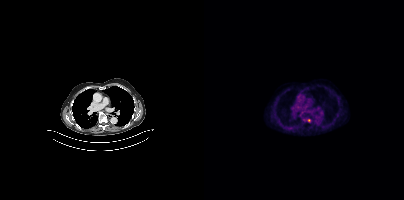
{"modality":"PSMA PET/CT","view":"axial","tracer":"18F","image_size":[404,200],"boxes_on":"pet_panel","coord_format":"x0,y0,x1,y1","lesion_bboxes":[],"small_foci_centers":[[308,120]]}